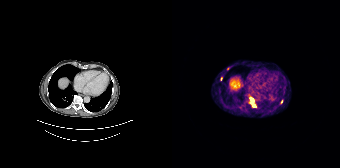
Left: CT. Right: PSMA PET, same axial level, [68Ga]Ga-PSMA-11 tracer. Acquired on Siemens Biograph 64-4R TruePoint. Coordinates are pixels of the whole 340×168 image, on the PET (right) panel. (showing 3 of 4 foci) PSMA-avid tumor lesion bounding box (x1, y1, x2, y2): x1=250 y1=97 x2=256 y2=107. Small PSMA-avid foci (2 to 4 PET voxels across) near (center x, center y): (228, 68) / (281, 101).